Technique: Two-panel axial: CT | PSMA PET, 18F tracer.
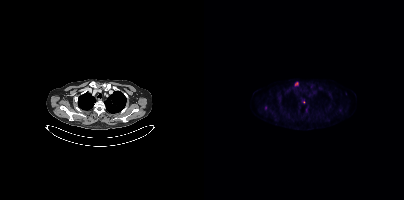
Findings: Coordinates are pixels of the whole 404×200 image, on the PET (right) panel. PSMA-avid tumor lesion bounding box (x1, y1, x2, y2): x1=294 y1=82 x2=298 y2=86. Small PSMA-avid focus (2 to 4 PET voxels across) near (center x, center y): (303, 101).